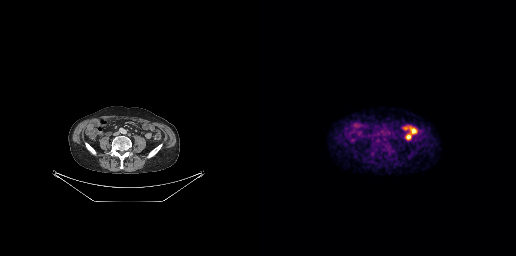
Two-panel axial: CT | PSMA PET, 18F tracer. Acquired on GE Discovery 690. No tumor lesions annotated on this slice.